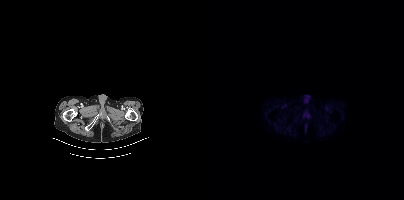
Paired axial CT (left) and PSMA PET (right), 68Ga-PSMA tracer. PET matrix 200×200, 4.1 mm in-plane voxel size. Negative for PSMA-avid disease on this slice.